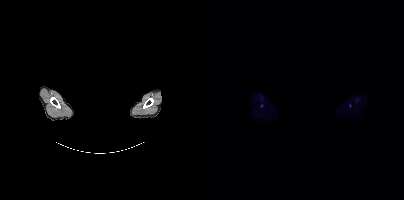
redaction: head region blacked out before release | modality: PSMA PET/CT | tracer: 18F-PSMA | view: axial
Coordinates are pixels of the whole 404×200 image, on the PET (right) panel. (showing 1 of 2 foci) Small PSMA-avid focus (2 to 4 PET voxels across) near (center x, center y): (261, 105).